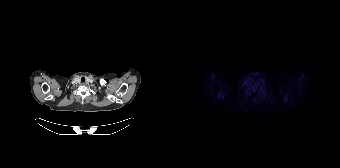
Findings: This slice has no annotated PSMA-avid lesion.
Technique: Two-panel axial: CT | PSMA PET, [18F]PSMA-1007 tracer. acquired on Siemens Biograph 64-4R TruePoint.